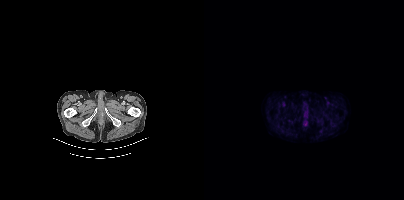
Left: CT. Right: PSMA PET, same axial level, 18F tracer. Slice position z = -1536 mm. Negative for PSMA-avid disease on this slice.